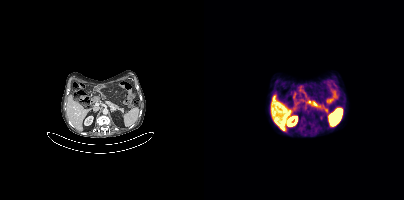
Findings: Coordinates are pixels of the whole 404×200 image, on the PET (right) panel. (showing 3 of 6 foci) Small PSMA-avid foci (2 to 4 PET voxels across) near (center x, center y): (304, 108) | (301, 121) | (301, 127).
- Paired axial CT (left) and PSMA PET (right), [18F]PSMA-1007 tracer
- PET matrix 200×200, 4.1 mm in-plane voxel size